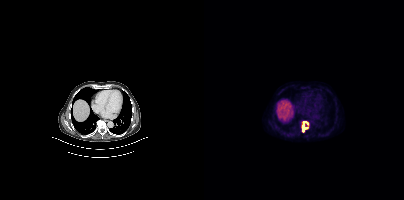
Two-panel axial: CT | PSMA PET, 18F tracer. PET matrix 200×200, 4.1 mm in-plane voxel size. Coordinates are pixels of the whole 404×200 image, on the PET (right) panel. PSMA-avid tumor lesion bounding box (x1, y1, x2, y2): x1=301 y1=121 x2=308 y2=132.